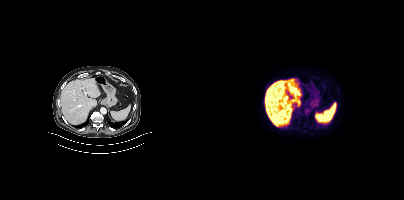
modality: PSMA PET/CT | tracer: 18F-PSMA | view: axial | PET matrix: 200×200
No PSMA-avid tumor lesions on this slice.